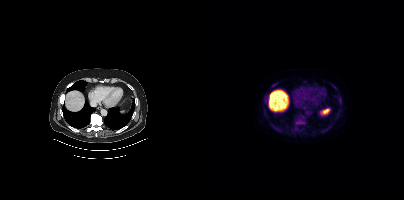
Findings: Coordinates are pixels of the whole 404×200 image, on the PET (right) panel. PSMA-avid tumor lesion bounding boxes (x1, y1, x2, y2): x1=294 y1=116 x2=303 y2=125; x1=322 y1=128 x2=328 y2=133; x1=292 y1=127 x2=296 y2=132; x1=274 y1=127 x2=278 y2=131; x1=272 y1=83 x2=276 y2=87; x1=332 y1=85 x2=337 y2=90. Small PSMA-avid foci (2 to 4 PET voxels across) near (center x, center y): (265, 101); (340, 100).
Technique: Left: CT. Right: PSMA PET, same axial level, [18F]PSMA-1007 tracer. slice position z = -981 mm.